Left: CT. Right: PSMA PET, same axial level, 68Ga tracer. Acquired on Siemens Biograph mCT Flow 20. PET matrix 200×200, 4.1 mm in-plane voxel size. Any black rectangle over the head is a privacy mask, not anatomy.
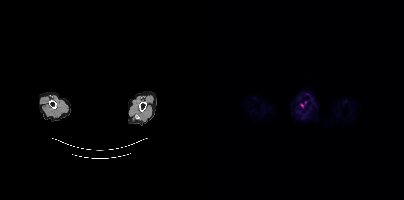
Coordinates are pixels of the whole 404×200 image, on the PET (right) panel. Small PSMA-avid focus (2 to 4 PET voxels across) near (center x, center y): (301, 105).